Left: CT. Right: PSMA PET, same axial level, 68Ga tracer. PET matrix 256×256, 2.7 mm in-plane voxel size.
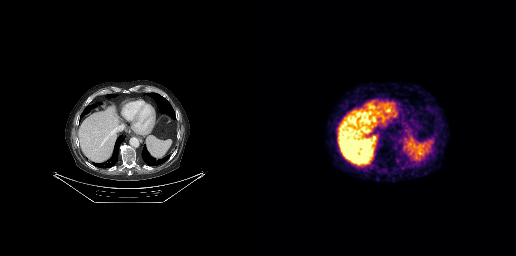
No tumor lesions annotated on this slice.